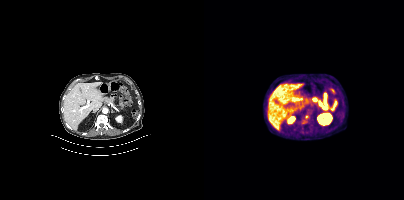
Findings: Coordinates are pixels of the whole 404×200 image, on the PET (right) panel. Small PSMA-avid focus (2 to 4 PET voxels across) near (center x, center y): (306, 116).
Technique: Left: CT. Right: PSMA PET, same axial level, 18F tracer. acquired on Siemens Biograph mCT Flow 20. PET matrix 200×200, 4.1 mm in-plane voxel size.